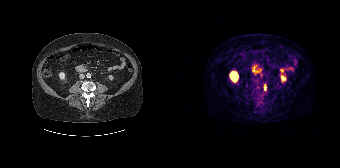
Two-panel axial: CT | PSMA PET, 68Ga-PSMA tracer. PET matrix 168×168, 4.1 mm in-plane voxel size. Coordinates are pixels of the whole 340×168 image, on the PET (right) panel. PSMA-avid tumor lesion bounding box (x0, y0)-(x1, y1): (264, 84)-(266, 90).